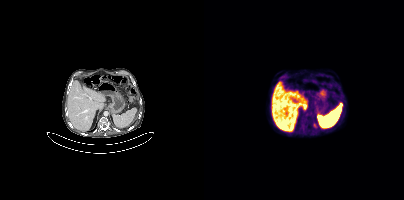
Paired axial CT (left) and PSMA PET (right), 18F tracer. Acquired on Siemens Biograph mCT Flow 20. Slice 234 of 425.
Coordinates are pixels of the whole 404×200 image, on the PET (right) panel. PSMA-avid tumor lesion bounding boxes:
| # | x0 | y0 | x1 | y1 |
|---|---|---|---|---|
| 1 | 313 | 123 | 317 | 128 |